The head region is masked for de-identification. Paired axial CT (left) and PSMA PET (right), [68Ga]Ga-PSMA-11 tracer.
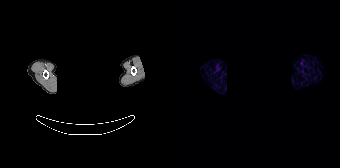
Negative for PSMA-avid disease on this slice.